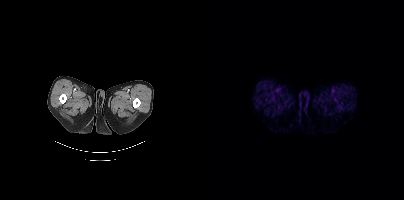
Technique: Two-panel axial: CT | PSMA PET, 18F-PSMA tracer. acquired on Siemens Biograph mCT Flow 20. slice 26 of 448. PET matrix 200×200, 4.1 mm in-plane voxel size.
Findings: No tumor lesions annotated on this slice.